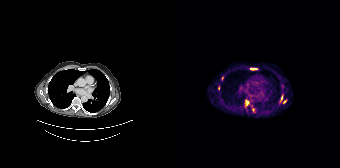
- Left: CT. Right: PSMA PET, same axial level, [68Ga]Ga-PSMA-11 tracer
Findings: Coordinates are pixels of the whole 340×168 image, on the PET (right) panel. (showing 5 of 7 foci) PSMA-avid tumor lesion bounding box (x1, y1, x2, y2): x1=251 y1=68 x2=256 y2=69. Small PSMA-avid foci (2 to 4 PET voxels across) near (center x, center y): (222, 77) | (281, 97) | (253, 109) | (284, 101).